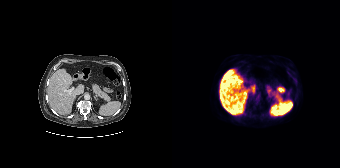
Paired axial CT (left) and PSMA PET (right), 18F-PSMA tracer. This slice has no annotated PSMA-avid lesion.